modality: PSMA PET/CT | tracer: 18F | view: axial
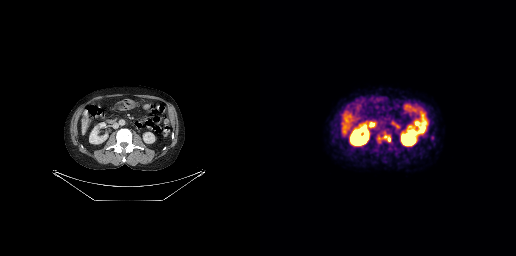
Coordinates are pixels of the whole 516×256 image, on the PET (right) panel. PSMA-avid tumor lesion bounding box (x0,y0,x1,y1): [378,133,390,142].